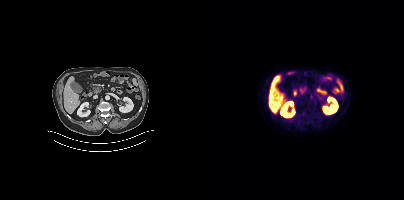
Findings: No tumor lesions annotated on this slice.
- Left: CT. Right: PSMA PET, same axial level, [18F]PSMA-1007 tracer
- acquired on Siemens Biograph mCT Flow 20
- PET matrix 200×200, 4.1 mm in-plane voxel size